Paired axial CT (left) and PSMA PET (right), [18F]PSMA-1007 tracer. Acquired on Siemens Biograph mCT Flow 20. Slice position z = -1592 mm. PET matrix 200×200, 4.1 mm in-plane voxel size.
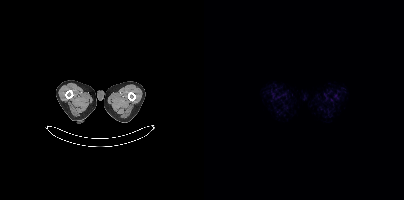
This slice has no annotated PSMA-avid lesion.